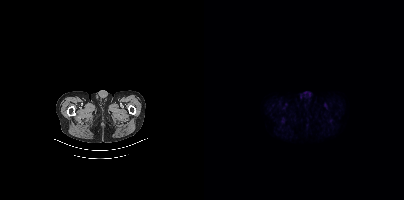
- Two-panel axial: CT | PSMA PET, 18F tracer
- acquired on Siemens Biograph mCT Flow 20
- PET matrix 200×200, 4.1 mm in-plane voxel size
Findings: No tumor lesions annotated on this slice.